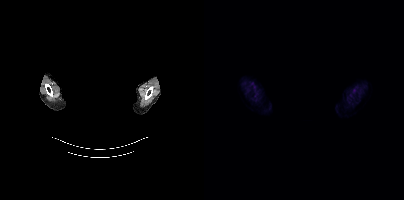
deidentification: rectangular block over head set to black | modality: PSMA PET/CT | tracer: 18F-PSMA | view: axial
Negative for PSMA-avid disease on this slice.